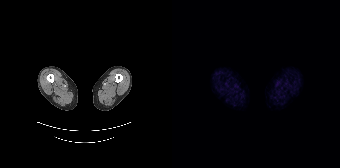
No tumor lesions annotated on this slice.